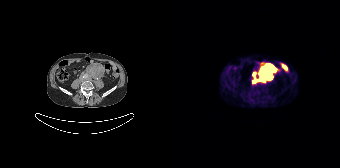
Coordinates are pixels of the whole 340×168 image, on the PET (right) panel. PSMA-avid tumor lesion bounding boxes (x0, y0)-(x1, y1): (259, 64)-(276, 79) / (253, 76)-(264, 82). Small PSMA-avid focus (2 to 4 PET voxels across) near (center x, center y): (254, 74).